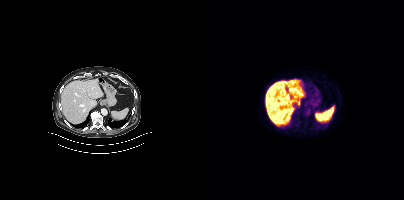
No tumor lesions annotated on this slice.